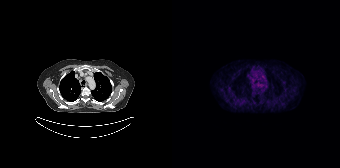
modality: PSMA PET/CT | tracer: 68Ga | view: axial
This slice has no annotated PSMA-avid lesion.